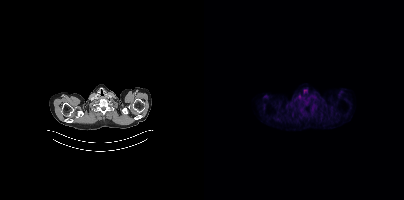
Findings: No tumor lesions annotated on this slice.
Technique: Left: CT. Right: PSMA PET, same axial level, [18F]PSMA-1007 tracer.